Left: CT. Right: PSMA PET, same axial level, [18F]PSMA-1007 tracer. Acquired on Siemens Biograph mCT Flow 20. PET matrix 200×200, 4.1 mm in-plane voxel size.
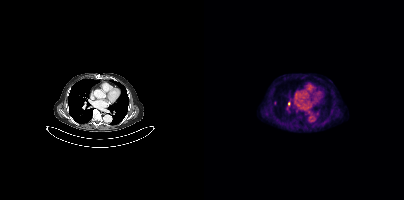
Coordinates are pixels of the whole 404×200 image, on the PET (right) panel. (showing 1 of 2 foci) Small PSMA-avid focus (2 to 4 PET voxels across) near (center x, center y): (288, 103).